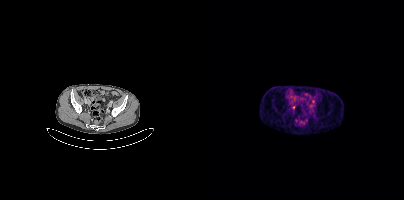
modality: PSMA PET/CT | tracer: [68Ga]Ga-PSMA-11 | view: axial
Only PSMA-avid lesion pieces thinner than 2 PET voxels on this slice (not listed).